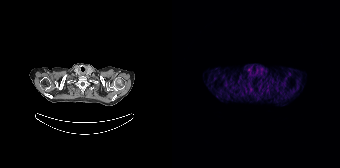
No tumor lesions annotated on this slice.
modality: PSMA PET/CT | tracer: [68Ga]Ga-PSMA-11 | view: axial